Left: CT. Right: PSMA PET, same axial level, 18F-PSMA tracer. Acquired on Siemens Biograph mCT Flow 20. PET matrix 200×200, 4.1 mm in-plane voxel size.
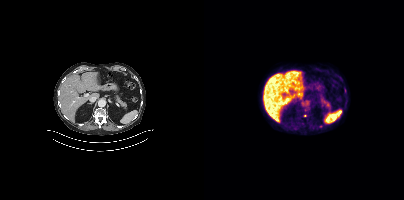
Coordinates are pixels of the whole 404×200 image, on the PET (right) panel. Small PSMA-avid focus (2 to 4 PET voxels across) near (center x, center y): (304, 115).